Technique: Two-panel axial: CT | PSMA PET, 18F tracer. slice position z = -488 mm. PET matrix 200×200, 4.1 mm in-plane voxel size.
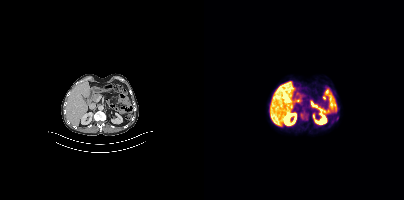
Findings: No PSMA-avid tumor lesions on this slice.